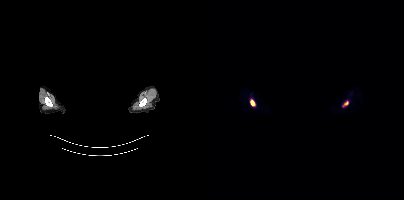
{"modality":"PSMA PET/CT","view":"axial","tracer":"68Ga","image_size":[404,200],"boxes_on":"pet_panel","coord_format":"x0,y0,x1,y1","lesion_bboxes":[[250,99,255,106],[343,102,348,106]],"deidentification":"facial region redacted"}